- Left: CT. Right: PSMA PET, same axial level, [18F]PSMA-1007 tracer
- acquired on Siemens Biograph mCT Flow 20
- PET matrix 200×200, 4.1 mm in-plane voxel size
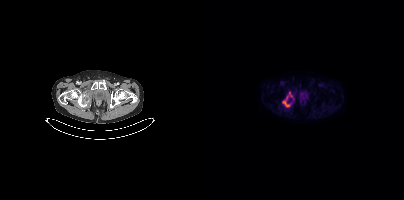
Findings: Coordinates are pixels of the whole 404×200 image, on the PET (right) panel. PSMA-avid tumor lesion bounding box (x0, y0)-(x1, y1): (282, 92)-(294, 106).